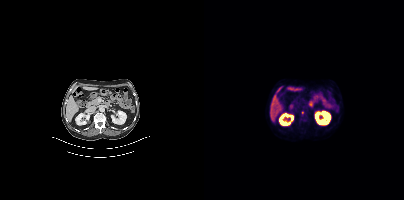
{"modality":"PSMA PET/CT","view":"axial","tracer":"18F-PSMA","image_size":[404,200],"boxes_on":"pet_panel","coord_format":"x0,y0,x1,y1","lesion_bboxes":[],"small_foci_centers":[[302,112]]}